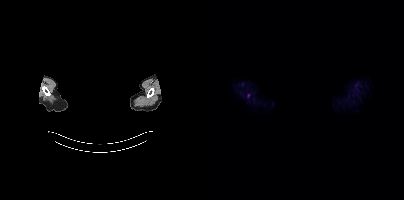
Technique: Paired axial CT (left) and PSMA PET (right), 18F-PSMA tracer. acquired on Siemens Biograph mCT Flow 20. slice 376 of 411. PET matrix 200×200, 4.1 mm in-plane voxel size.
Note: The face region was removed for patient privacy by blanking a rectangle over the head.
Findings: Coordinates are pixels of the whole 404×200 image, on the PET (right) panel. Small PSMA-avid focus (2 to 4 PET voxels across) near (center x, center y): (248, 95).